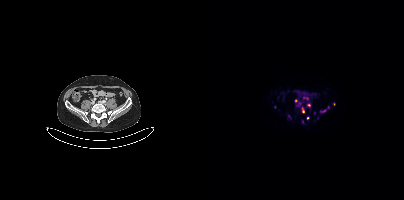
Findings: Coordinates are pixels of the whole 404×200 image, on the PET (right) panel. (showing 7 of 9 foci) PSMA-avid tumor lesion bounding boxes (x0,y0,x1,y1): [303,97,308,99] [302,108,304,112]. Small PSMA-avid foci (2 to 4 PET voxels across) near (center x, center y): (303, 121) (308, 105) (289, 116) (295, 100) (307, 117).
Technique: Left: CT. Right: PSMA PET, same axial level, [68Ga]Ga-PSMA-11 tracer. acquired on Siemens Biograph mCT Flow 20. PET matrix 200×200, 4.1 mm in-plane voxel size.